Technique: Left: CT. Right: PSMA PET, same axial level, 18F tracer. acquired on Siemens Biograph mCT Flow 20. PET matrix 200×200, 4.1 mm in-plane voxel size.
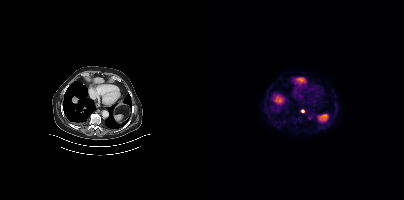
Findings: Coordinates are pixels of the whole 404×200 image, on the PET (right) panel. Small PSMA-avid focus (2 to 4 PET voxels across) near (center x, center y): (302, 111).